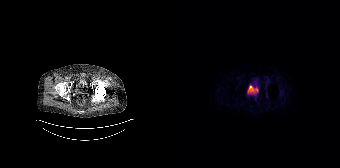
Negative for PSMA-avid disease on this slice.